Left: CT. Right: PSMA PET, same axial level, [18F]PSMA-1007 tracer. Acquired on Siemens Biograph mCT Flow 20.
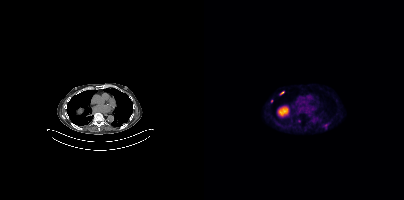
Coordinates are pixels of the whole 404×200 image, on the PET (right) panel. PSMA-avid tumor lesion bounding boxes:
| # | x0 | y0 | x1 | y1 |
|---|---|---|---|---|
| 1 | 280 | 91 | 284 | 94 |
Small PSMA-avid foci (2 to 4 PET voxels across) near (center x, center y): (271, 101); (299, 120).